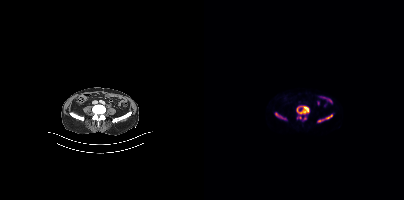
Coordinates are pixels of the whole 404×200 image, on the PET (right) panel. PSMA-avid tumor lesion bounding boxes (x0, y0)-(x1, y1): (296, 105)-(309, 114) / (325, 114)-(332, 119) / (318, 119)-(322, 122) / (275, 113)-(282, 118) / (297, 116)-(301, 118). Small PSMA-avid focus (2 to 4 PET voxels across) near (center x, center y): (305, 118).